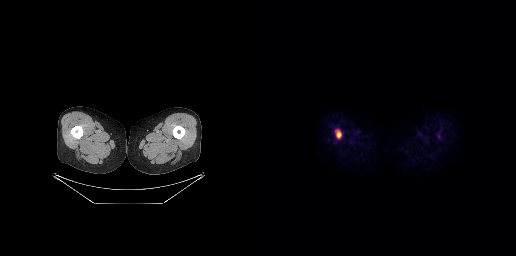
modality: PSMA PET/CT | tracer: [18F]PSMA-1007 | view: axial
Coordinates are pixels of the whole 516×256 image, on the PET (right) panel. PSMA-avid tumor lesion bounding box (x0,y0,x1,y1): [336,130,341,138].